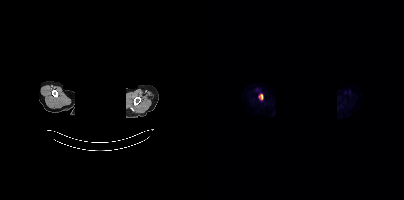
{"image_size":[404,200],"boxes_on":"pet_panel","coord_format":"x0,y0,x1,y1","lesion_bboxes":[[258,94,263,100]],"de-identification":"rectangular block over head set to black","modality":"PSMA PET/CT","view":"axial","tracer":"18F"}